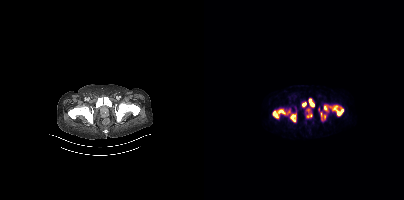
modality: PSMA PET/CT | tracer: 68Ga | view: axial
Negative for PSMA-avid disease on this slice.